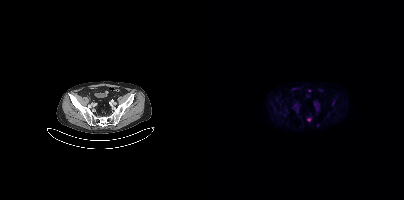
{"modality":"PSMA PET/CT","view":"axial","tracer":"[18F]PSMA-1007","image_size":[404,200],"boxes_on":"pet_panel","coord_format":"x0,y0,x1,y1","lesion_bboxes":[],"small_foci_centers":[[309,119]]}